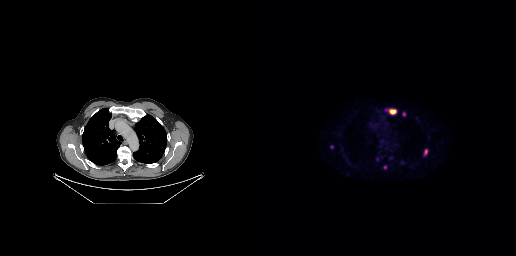
Two-panel axial: CT | PSMA PET, 18F tracer. Acquired on GE Discovery 690. Slice position z = -183 mm. PET matrix 256×256, 2.7 mm in-plane voxel size. Coordinates are pixels of the whole 516×256 image, on the PET (right) panel. PSMA-avid tumor lesion bounding boxes (x0,y0,x1,y1): [386,108,396,114] [424,149,427,155]. Small PSMA-avid foci (2 to 4 PET voxels across) near (center x, center y): (331, 146) (404, 114) (385, 167).